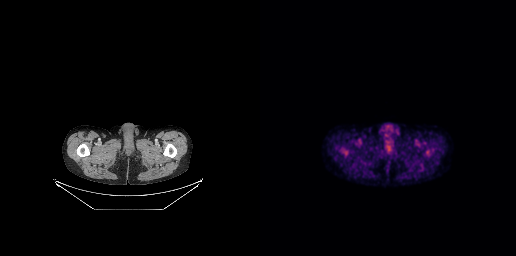
No PSMA-avid tumor lesions on this slice.
modality: PSMA PET/CT | tracer: 18F | view: axial